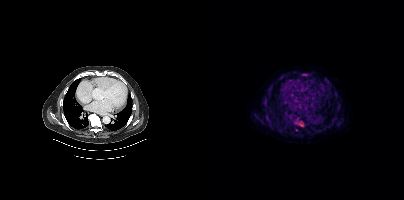
Findings: Coordinates are pixels of the whole 404×200 image, on the PET (right) panel. (showing 2 of 5 foci) PSMA-avid tumor lesion bounding boxes (x0, y0)-(x1, y1): (299, 122)-(303, 126) / (302, 74)-(307, 75).
Technique: Left: CT. Right: PSMA PET, same axial level, 18F-PSMA tracer. slice 308 of 454. PET matrix 200×200, 4.1 mm in-plane voxel size.